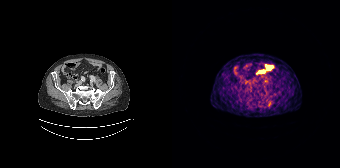
Findings: No tumor lesions annotated on this slice.
Technique: Paired axial CT (left) and PSMA PET (right), 68Ga tracer. acquired on Siemens Biograph 64-4R TruePoint. slice position z = -1549 mm.